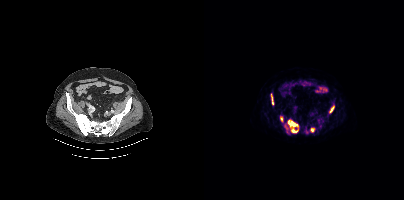
Coordinates are pixels of the whole 404×200 image, on the PET (right) panel. (showing 6 of 7 foci) PSMA-avid tumor lesion bounding boxes (x1, y1, x2, y2): x1=287 y1=119 x2=298 y2=133 / x1=329 y1=105 x2=334 y2=113 / x1=271 y1=94 x2=274 y2=104 / x1=310 y1=128 x2=314 y2=132 / x1=280 y1=116 x2=282 y2=121 / x1=285 y1=125 x2=287 y2=129. Paired axial CT (left) and PSMA PET (right), 18F tracer. Slice 123 of 454. PET matrix 200×200, 4.1 mm in-plane voxel size.